- Paired axial CT (left) and PSMA PET (right), 18F tracer
- PET matrix 200×200, 4.1 mm in-plane voxel size
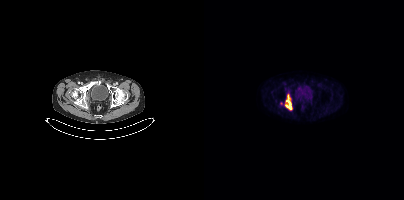
Findings: Coordinates are pixels of the whole 404×200 image, on the PET (right) panel. (showing 1 of 2 foci) PSMA-avid tumor lesion bounding box (x0,y0,x1,y1): [285,94,292,109].